Two-panel axial: CT | PSMA PET, 18F-PSMA tracer. Slice 210 of 387. PET matrix 200×200, 4.1 mm in-plane voxel size.
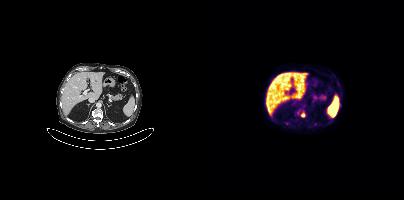
Coordinates are pixels of the whole 404×200 image, on the PET (right) panel. PSMA-avid tumor lesion bounding box (x0,y0,x1,y1): [297,111,299,115]. Small PSMA-avid focus (2 to 4 PET voxels across) near (center x, center y): (302, 114).